Technique: Paired axial CT (left) and PSMA PET (right), 68Ga tracer.
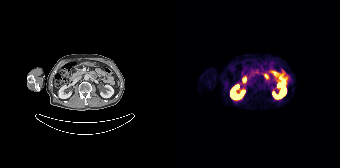
Findings: No PSMA-avid tumor lesions on this slice.